Left: CT. Right: PSMA PET, same axial level, [18F]PSMA-1007 tracer.
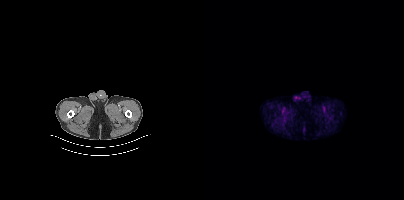
Negative for PSMA-avid disease on this slice.